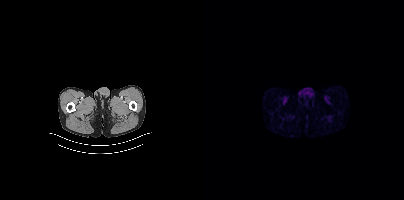
No PSMA-avid tumor lesions on this slice.